Technique: Two-panel axial: CT | PSMA PET, 18F-PSMA tracer.
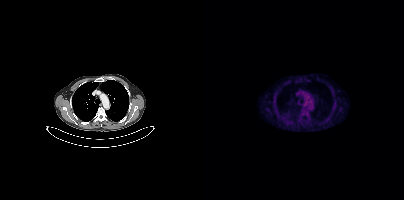
Findings: Negative for PSMA-avid disease on this slice.